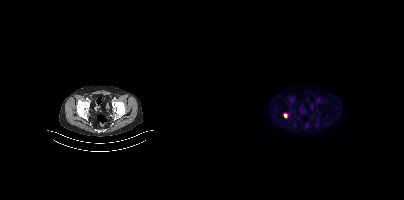
Findings: Coordinates are pixels of the whole 404×200 image, on the PET (right) panel. Small PSMA-avid focus (2 to 4 PET voxels across) near (center x, center y): (285, 115).
Technique: Left: CT. Right: PSMA PET, same axial level, 18F tracer. slice position z = -964 mm. PET matrix 200×200, 4.1 mm in-plane voxel size.